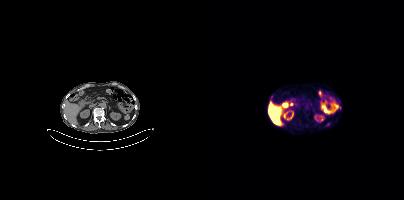
Coordinates are pixels of the whole 404×200 image, on the PET (right) panel. Small PSMA-avid focus (2 to 4 PET voxels across) near (center x, center y): (339, 107).